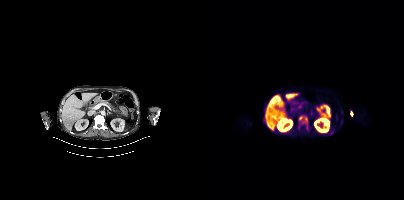
Left: CT. Right: PSMA PET, same axial level, [18F]PSMA-1007 tracer. Acquired on Siemens Biograph mCT Flow 20. Coordinates are pixels of the whole 404×200 image, on the PET (right) panel. PSMA-avid tumor lesion bounding box (x0,y0,x1,y1): [299,115,307,126].